- Left: CT. Right: PSMA PET, same axial level, 18F tracer
- slice 272 of 423
- PET matrix 200×200, 4.1 mm in-plane voxel size
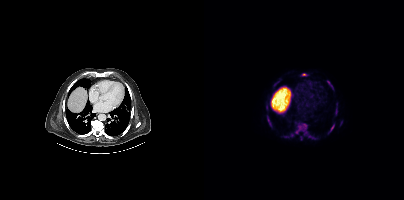
Findings: Coordinates are pixels of the whole 404×200 image, on the PET (right) panel. (showing 12 of 14 foci) PSMA-avid tumor lesion bounding boxes (x0, y0)-(x1, y1): (295, 123)-(307, 134) / (328, 124)-(334, 133) / (328, 82)-(333, 89) / (302, 73)-(307, 75) / (273, 81)-(279, 86) / (309, 136)-(313, 138) / (340, 121)-(342, 125). Small PSMA-avid foci (2 to 4 PET voxels across) near (center x, center y): (267, 117) / (336, 113) / (292, 135) / (336, 104) / (266, 105).